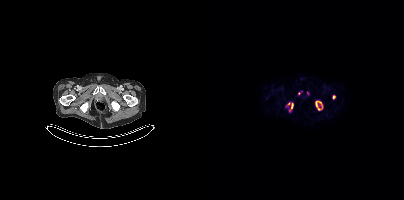
Technique: Two-panel axial: CT | PSMA PET, 18F-PSMA tracer. acquired on Siemens Biograph mCT Flow 20. slice 497 of 963. PET matrix 200×200, 4.1 mm in-plane voxel size.
Findings: Coordinates are pixels of the whole 404×200 image, on the PET (right) panel. (showing 5 of 6 foci) PSMA-avid tumor lesion bounding boxes (x1, y1, x2, y2): x1=315 y1=101 x2=322 y2=110 | x1=291 y1=103 x2=293 y2=108. Small PSMA-avid foci (2 to 4 PET voxels across) near (center x, center y): (334, 97) | (298, 93) | (288, 103).